Left: CT. Right: PSMA PET, same axial level, [18F]PSMA-1007 tracer. Acquired on Siemens Biograph mCT Flow 20.
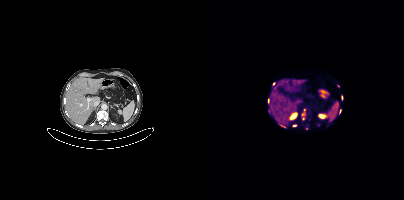
Coordinates are pixels of the whole 404×200 image, on the PET (right) panel. PSMA-avid tumor lesion bounding boxes (partial; 3 more foci not listed):
| # | x0 | y0 | x1 | y1 |
|---|---|---|---|---|
| 1 | 280 | 124 | 285 | 127 |
Small PSMA-avid foci (2 to 4 PET voxels across) near (center x, center y): (303, 114); (318, 124); (303, 119); (338, 85); (268, 100); (340, 111); (273, 83); (306, 128); (293, 125).